Left: CT. Right: PSMA PET, same axial level, [18F]PSMA-1007 tracer. PET matrix 200×200, 4.1 mm in-plane voxel size.
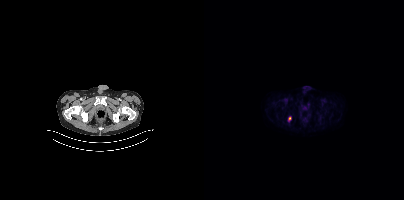
Coordinates are pixels of the whole 404×200 image, on the PET (right) panel. Small PSMA-avid focus (2 to 4 PET voxels across) near (center x, center y): (289, 118).